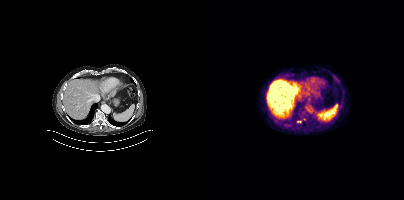
{"modality":"PSMA PET/CT","view":"axial","tracer":"18F","image_size":[404,200],"boxes_on":"pet_panel","coord_format":"x0,y0,x1,y1","partial":true,"lesion_bboxes":[],"small_foci_centers":[[299,121]]}